Technique: Paired axial CT (left) and PSMA PET (right), 18F-PSMA tracer. acquired on Siemens Biograph mCT Flow 20. PET matrix 200×200, 4.1 mm in-plane voxel size.
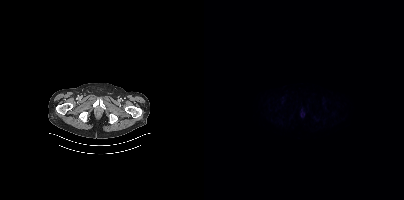
Findings: This slice has no annotated PSMA-avid lesion.